Technique: Two-panel axial: CT | PSMA PET, 18F-PSMA tracer. slice 312 of 389. PET matrix 200×200, 4.1 mm in-plane voxel size.
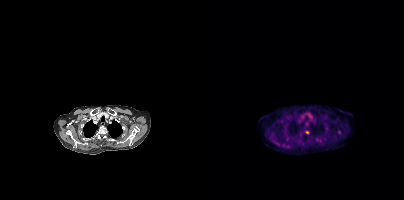
Findings: Coordinates are pixels of the whole 404×200 image, on the PET (right) panel. Small PSMA-avid foci (2 to 4 PET voxels across) near (center x, center y): (339, 131); (307, 132); (319, 140).